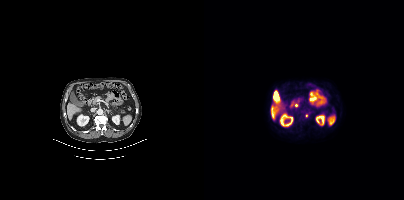
Coordinates are pixels of the whole 404×200 image, on the PET (right) panel. Small PSMA-avid focus (2 to 4 PET voxels across) near (center x, center y): (306, 116).